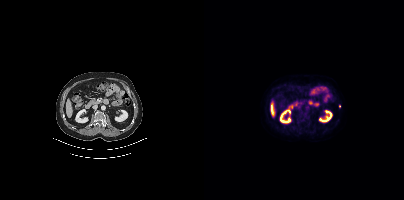
modality: PSMA PET/CT | tracer: [18F]PSMA-1007 | view: axial | PET matrix: 200×200
Coordinates are pixels of the whole 404×200 image, on the PET (right) panel. Small PSMA-avid focus (2 to 4 PET voxels across) near (center x, center y): (339, 106).